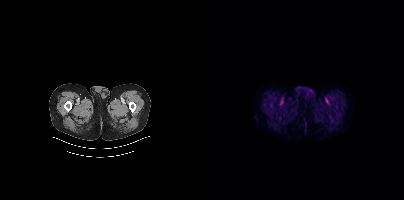
Negative for PSMA-avid disease on this slice.